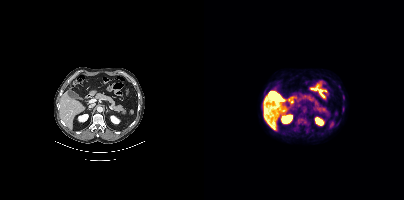
Findings: No PSMA-avid tumor lesions on this slice.
Technique: Left: CT. Right: PSMA PET, same axial level, [18F]PSMA-1007 tracer.